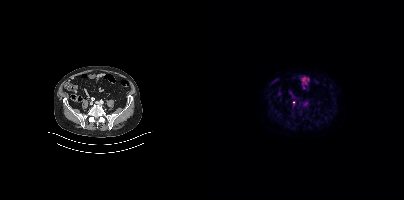
{"modality":"PSMA PET/CT","view":"axial","tracer":"18F-PSMA","image_size":[404,200],"boxes_on":"pet_panel","coord_format":"x0,y0,x1,y1","lesion_bboxes":[],"small_foci_centers":[[293,102]]}